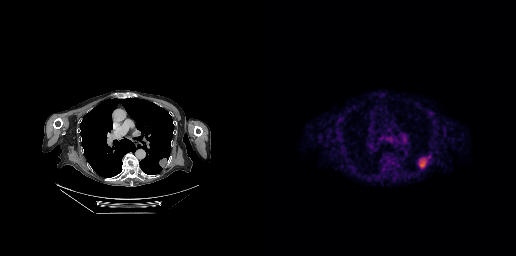
Technique: Paired axial CT (left) and PSMA PET (right), [18F]PSMA-1007 tracer. slice 181 of 263.
Findings: Coordinates are pixels of the whole 516×256 image, on the PET (right) panel. PSMA-avid tumor lesion bounding box (x0, y0)-(x1, y1): (419, 158)-(427, 168).